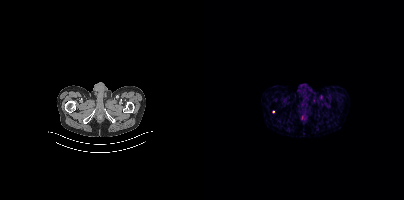
- Left: CT. Right: PSMA PET, same axial level, 68Ga-PSMA tracer
Findings: Only PSMA-avid lesion pieces thinner than 2 PET voxels on this slice (not listed).